Head region blanked for anonymization (face removed). Paired axial CT (left) and PSMA PET (right), 18F-PSMA tracer. PET matrix 200×200, 4.1 mm in-plane voxel size.
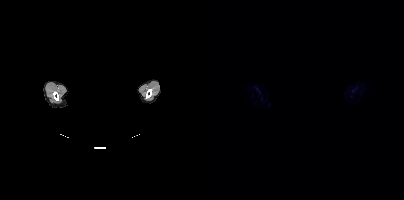
No tumor lesions annotated on this slice.